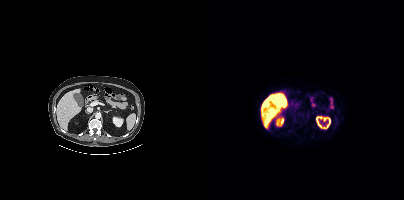
Left: CT. Right: PSMA PET, same axial level, 18F-PSMA tracer. Acquired on Siemens Biograph mCT Flow 20. Slice 292 of 508. PET matrix 200×200, 4.1 mm in-plane voxel size. This slice has no annotated PSMA-avid lesion.